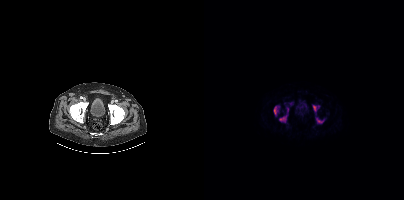
Coordinates are pixels of the whole 404×200 image, on the PET (right) panel. PSMA-avid tumor lesion bounding boxes (x0, y0)-(x1, y1): (273, 105)-(279, 116) | (279, 115)-(287, 122) | (316, 117)-(324, 123) | (313, 105)-(319, 112) | (287, 108)-(288, 113).